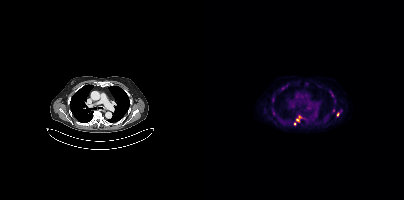
Findings: Coordinates are pixels of the whole 404×200 image, on the PET (right) panel. (showing 5 of 7 foci) Small PSMA-avid foci (2 to 4 PET voxels across) near (center x, center y): (297, 120) | (338, 114) | (283, 88) | (294, 124) | (299, 116).
Technique: Left: CT. Right: PSMA PET, same axial level, 18F-PSMA tracer.